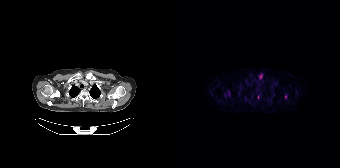
{"modality":"PSMA PET/CT","view":"axial","tracer":"18F-PSMA","image_size":[340,168],"boxes_on":"pet_panel","coord_format":"x0,y0,x1,y1","partial":true,"lesion_bboxes":[[259,74,262,78]],"small_foci_centers":[[285,96]]}